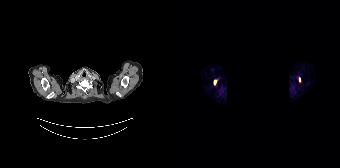
{"modality":"PSMA PET/CT","view":"axial","tracer":"68Ga","image_size":[340,168],"boxes_on":"pet_panel","coord_format":"x0,y0,x1,y1","lesion_bboxes":[[214,80,215,84]],"small_foci_centers":[[299,79]],"redaction":"black rectangle is a privacy mask"}